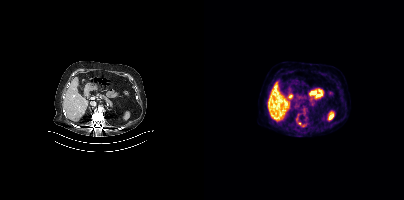
Technique: Two-panel axial: CT | PSMA PET, [18F]PSMA-1007 tracer. acquired on Siemens Biograph mCT Flow 20. slice position z = -1176 mm.
Findings: Coordinates are pixels of the whole 404×200 image, on the PET (right) panel. Small PSMA-avid foci (2 to 4 PET voxels across) near (center x, center y): (303, 125) | (300, 123).